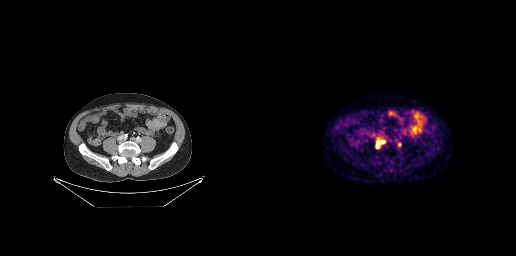
Coordinates are pixels of the whole 516×256 image, on the PET (right) panel. PSMA-avid tumor lesion bounding box (x1, y1, x2, y2): x1=375 y1=138 x2=385 y2=148. Small PSMA-avid focus (2 to 4 PET voxels across) near (center x, center y): (399, 144).